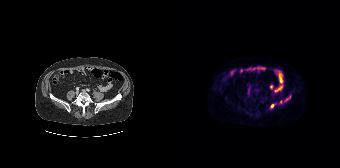
- Paired axial CT (left) and PSMA PET (right), 18F tracer
Findings: Coordinates are pixels of the whole 340×168 image, on the PET (right) panel. PSMA-avid tumor lesion bounding box (x0,y0,x1,y1): [286,95,290,100]. Small PSMA-avid foci (2 to 4 PET voxels across) near (center x, center y): (272, 105) (280, 101).